- Left: CT. Right: PSMA PET, same axial level, [18F]PSMA-1007 tracer
- acquired on GE Discovery 690
- PET matrix 256×256, 2.7 mm in-plane voxel size
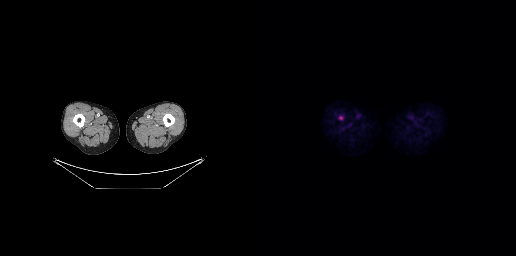
Findings: Coordinates are pixels of the whole 516×256 image, on the PET (right) panel. Small PSMA-avid focus (2 to 4 PET voxels across) near (center x, center y): (340, 117).